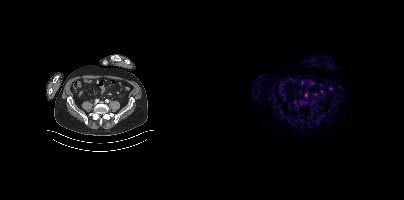
Left: CT. Right: PSMA PET, same axial level, 68Ga tracer. Acquired on Siemens Biograph mCT Flow 20. Slice position z = -1366 mm. Negative for PSMA-avid disease on this slice.